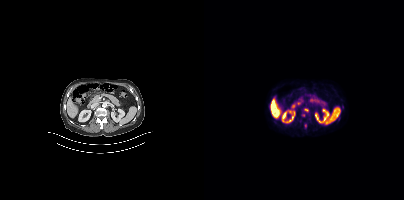
Left: CT. Right: PSMA PET, same axial level, 18F-PSMA tracer. Slice position z = -1258 mm.
Coordinates are pixels of the whole 404×200 image, on the PET (right) panel. PSMA-avid tumor lesion bounding boxes:
| # | x0 | y0 | x1 | y1 |
|---|---|---|---|---|
| 1 | 304 | 108 | 308 | 111 |
Small PSMA-avid foci (2 to 4 PET voxels across) near (center x, center y): (342, 106); (305, 125); (303, 115).